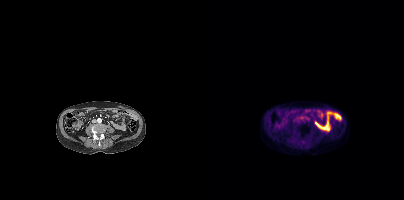
{"modality":"PSMA PET/CT","view":"axial","tracer":"[18F]PSMA-1007","image_size":[404,200],"boxes_on":"pet_panel","coord_format":"x0,y0,x1,y1","partial":true,"lesion_bboxes":[]}